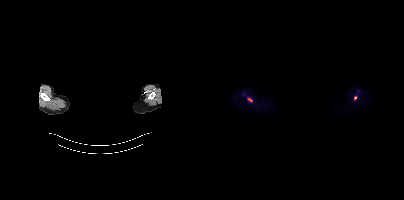
{"modality":"PSMA PET/CT","view":"axial","tracer":"18F-PSMA","image_size":[404,200],"boxes_on":"pet_panel","coord_format":"x0,y0,x1,y1","lesion_bboxes":[[248,98,252,101]],"small_foci_centers":[[355,98]],"redaction":"head region blacked out before release"}